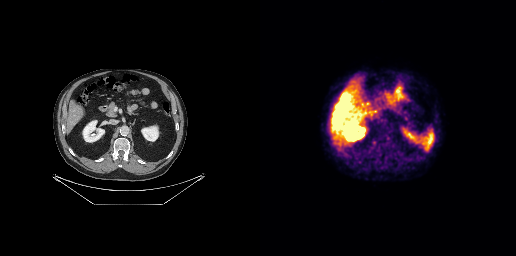
Findings: No PSMA-avid tumor lesions on this slice.
- Left: CT. Right: PSMA PET, same axial level, 18F-PSMA tracer
- acquired on GE Discovery 690
- slice 145 of 263